Paired axial CT (left) and PSMA PET (right), 18F-PSMA tracer. Acquired on Siemens Biograph mCT Flow 20. Slice 148 of 389.
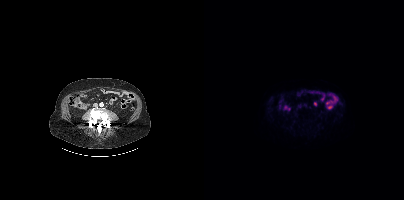
No tumor lesions annotated on this slice.